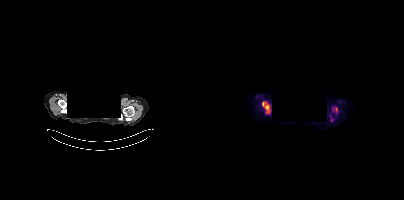
modality: PSMA PET/CT | tracer: 18F-PSMA | view: axial | PET matrix: 200×200 | deidentification: head region blanked (face removed)
Coordinates are pixels of the whole 404×200 image, on the PET (right) panel. (showing 2 of 3 foci) PSMA-avid tumor lesion bounding boxes (x0, y0)-(x1, y1): (262, 102)-(269, 113); (335, 107)-(337, 111).